- Paired axial CT (left) and PSMA PET (right), 18F-PSMA tracer
- acquired on Siemens Biograph mCT Flow 20
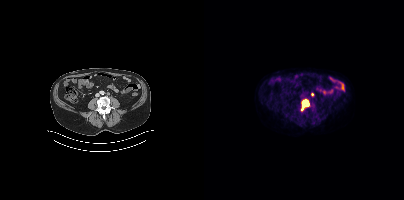
Findings: Coordinates are pixels of the whole 404×200 image, on the PET (right) panel. (showing 1 of 2 foci) PSMA-avid tumor lesion bounding box (x0,y0,x1,y1): [301,99,309,111].